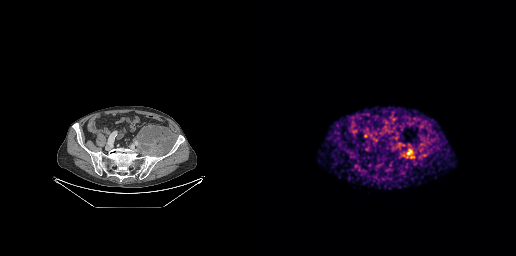
- Two-panel axial: CT | PSMA PET, 68Ga tracer
- acquired on GE Discovery 690
- slice position z = -746 mm
- PET matrix 256×256, 2.7 mm in-plane voxel size
Findings: Coordinates are pixels of the whole 516×256 image, on the PET (right) panel. PSMA-avid tumor lesion bounding box (x0, y0)-(x1, y1): (402, 148)-(414, 158).